Technique: Left: CT. Right: PSMA PET, same axial level, 18F tracer. slice 303 of 387. PET matrix 200×200, 4.1 mm in-plane voxel size.
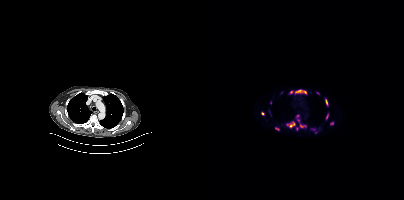
Findings: Coordinates are pixels of the whole 404×200 image, on the PET (right) panel. (showing 14 of 15 foci) PSMA-avid tumor lesion bounding boxes (x0, y0)-(x1, y1): (286, 121)-(295, 127); (295, 90)-(306, 93); (325, 98)-(328, 105); (300, 124)-(306, 127); (326, 114)-(328, 119). Small PSMA-avid foci (2 to 4 PET voxels across) near (center x, center y): (262, 113); (331, 123); (291, 92); (276, 129); (318, 93); (297, 116); (298, 120); (296, 129); (270, 102).